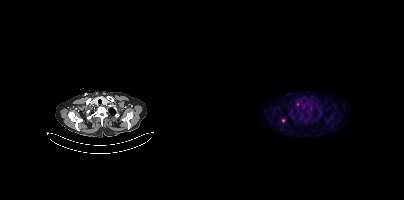
Coordinates are pixels of the whole 404×200 image, on the PET (right) panel. PSMA-avid tumor lesion bounding box (x0,y0,x1,y1): [296,102,298,106]. Small PSMA-avid focus (2 to 4 PET voxels across) near (center x, center y): (283, 120).